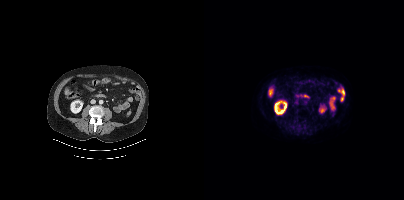
Findings: This slice has no annotated PSMA-avid lesion.
- Left: CT. Right: PSMA PET, same axial level, 18F tracer
- slice position z = -656 mm